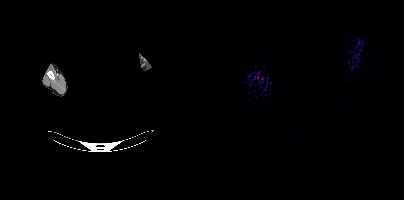
{"image_size":[404,200],"boxes_on":"pet_panel","coord_format":"x0,y0,x1,y1","psma_avid_lesions":false,"modality":"PSMA PET/CT","view":"axial","tracer":"68Ga-PSMA","redaction":"rectangular block over head set to black"}